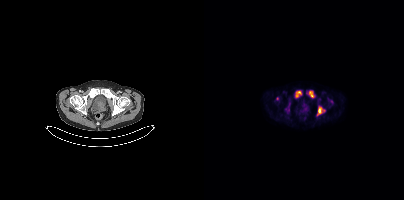
Coordinates are pixels of the whole 404×200 image, on the PET (right) panel. PSMA-avid tumor lesion bounding boxes:
| # | x0 | y0 | x1 | y1 |
|---|---|---|---|---|
| 1 | 295 | 90 | 301 | 97 |
| 2 | 307 | 90 | 314 | 97 |
Small PSMA-avid focus (2 to 4 PET voxels across) near (center x, center y): (277, 98).
Left: CT. Right: PSMA PET, same axial level, 18F-PSMA tracer.